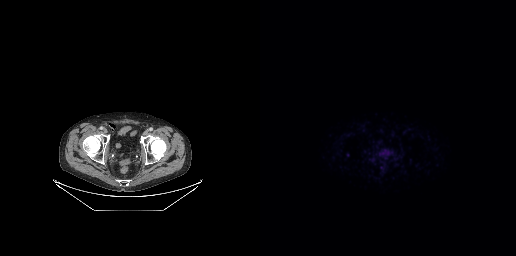
modality: PSMA PET/CT | tracer: 68Ga | view: axial | PET matrix: 256×256
This slice has no annotated PSMA-avid lesion.